Technique: Left: CT. Right: PSMA PET, same axial level, [68Ga]Ga-PSMA-11 tracer. acquired on GE Discovery 690.
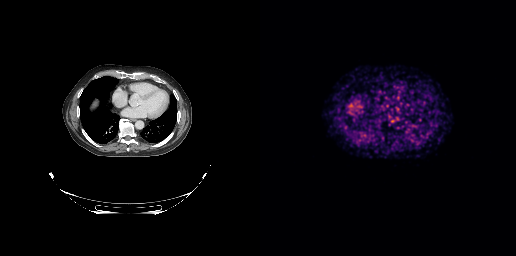
Findings: No tumor lesions annotated on this slice.